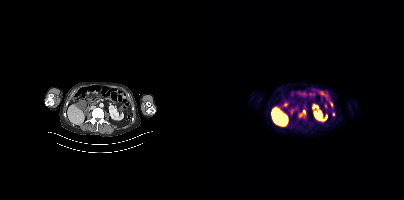
Findings: Coordinates are pixels of the whole 404×200 image, on the PET (right) panel. (showing 3 of 4 foci) Small PSMA-avid foci (2 to 4 PET voxels across) near (center x, center y): (304, 111) / (333, 114) / (331, 105).
- Paired axial CT (left) and PSMA PET (right), 18F tracer
- acquired on Siemens Biograph mCT Flow 20
- slice position z = -733 mm
- PET matrix 200×200, 4.1 mm in-plane voxel size